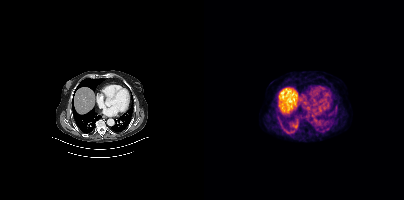
Findings: No PSMA-avid tumor lesions on this slice.
Technique: Paired axial CT (left) and PSMA PET (right), [18F]PSMA-1007 tracer. acquired on Siemens Biograph mCT Flow 20. slice 300 of 454. PET matrix 200×200, 4.1 mm in-plane voxel size.